Technique: Two-panel axial: CT | PSMA PET, [18F]PSMA-1007 tracer. slice position z = -1138 mm. PET matrix 200×200, 4.1 mm in-plane voxel size.
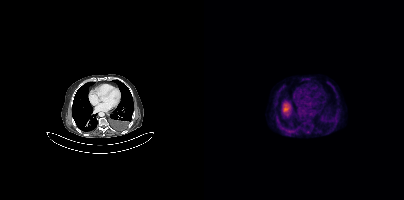
Findings: No PSMA-avid tumor lesions on this slice.